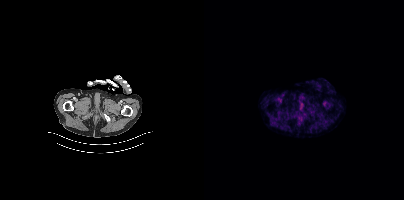
{"image_size":[404,200],"boxes_on":"pet_panel","coord_format":"x0,y0,x1,y1","psma_avid_lesions":false,"modality":"PSMA PET/CT","view":"axial","tracer":"18F-PSMA"}